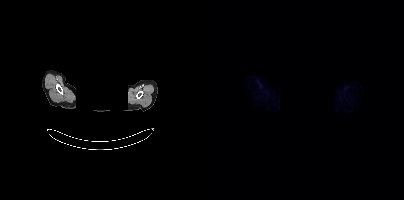
{"image_size":[404,200],"boxes_on":"pet_panel","coord_format":"x0,y0,x1,y1","psma_avid_lesions":false,"redaction":"facial region redacted","modality":"PSMA PET/CT","view":"axial","tracer":"18F-PSMA"}